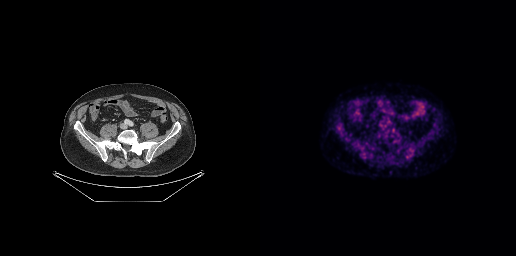
{"modality":"PSMA PET/CT","view":"axial","tracer":"[18F]PSMA-1007","image_size":[516,256],"boxes_on":"pet_panel","coord_format":"x0,y0,x1,y1","psma_avid_lesions":false}